Two-panel axial: CT | PSMA PET, 68Ga tracer. Acquired on Siemens Biograph 64-4R TruePoint. PET matrix 168×168, 4.1 mm in-plane voxel size.
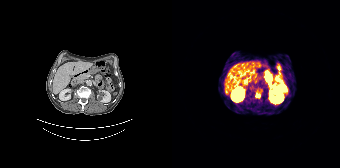
Coordinates are pixels of the whole 340×168 image, on the PET (right) panel. Small PSMA-avid foci (2 to 4 PET voxels across) near (center x, center y): (257, 95); (259, 90).